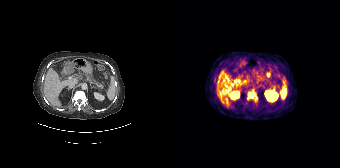
Coordinates are pixels of the whole 340×168 image, on the PET (right) panel. (showing 1 of 2 foci) PSMA-avid tumor lesion bounding box (x0, y0)-(x1, y1): (247, 91)-(257, 99).